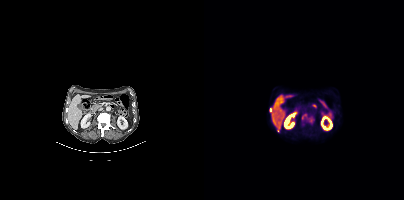
{"modality":"PSMA PET/CT","view":"axial","tracer":"18F","image_size":[404,200],"boxes_on":"pet_panel","coord_format":"x0,y0,x1,y1","partial":true,"lesion_bboxes":[[302,114,308,119]],"small_foci_centers":[[278,130],[310,120]]}